Technique: Two-panel axial: CT | PSMA PET, 18F-PSMA tracer. PET matrix 200×200, 4.1 mm in-plane voxel size.
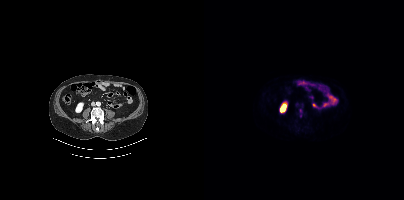
Findings: Coordinates are pixels of the whole 404×200 image, on the PET (right) panel. Small PSMA-avid foci (2 to 4 PET voxels across) near (center x, center y): (300, 110) / (300, 115).